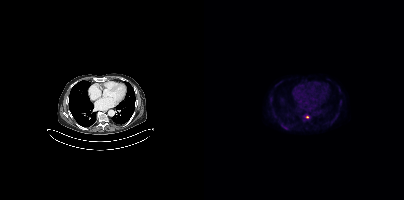
Two-panel axial: CT | PSMA PET, [18F]PSMA-1007 tracer. Coordinates are pixels of the whole 404×200 image, on the PET (right) panel. (showing 1 of 2 foci) Small PSMA-avid focus (2 to 4 PET voxels across) near (center x, center y): (285, 127).